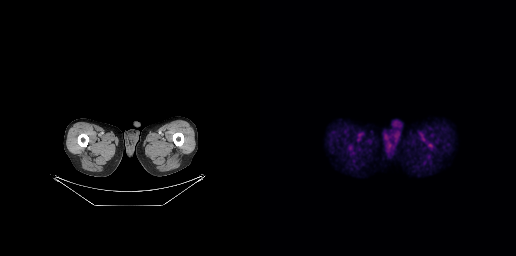
- Left: CT. Right: PSMA PET, same axial level, 18F tracer
- slice position z = -845 mm
Findings: No PSMA-avid tumor lesions on this slice.